- Left: CT. Right: PSMA PET, same axial level, 18F tracer
- acquired on Siemens Biograph mCT Flow 20
- PET matrix 200×200, 4.1 mm in-plane voxel size
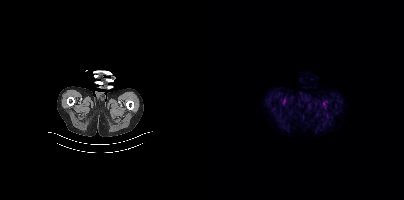
Findings: No tumor lesions annotated on this slice.